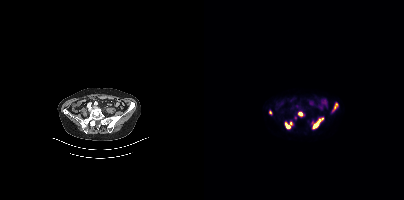
Coordinates are pixels of the whole 404×200 image, on the PET (right) panel. PSMA-avid tumor lesion bounding boxes (x0, y0)-(x1, y1): (313, 117)-(323, 128); (285, 122)-(290, 128); (334, 103)-(338, 109); (297, 112)-(302, 115). Small PSMA-avid foci (2 to 4 PET voxels across) near (center x, center y): (270, 112); (291, 123); (295, 117); (312, 121).